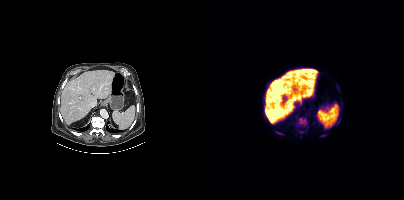
Coordinates are pixels of the whole 404×200 image, on the PET (right) panel. (showing 7 of 8 foci) PSMA-avid tumor lesion bounding boxes (x0,y0,x1,y1): [297,117,307,127]; [277,132,283,135]; [336,85,339,91]; [320,135,324,136]; [270,124,274,125]. Small PSMA-avid foci (2 to 4 PET voxels across) near (center x, center y): (301, 132); (338, 123). Left: CT. Right: PSMA PET, same axial level, [18F]PSMA-1007 tracer. Slice 235 of 423.